Paired axial CT (left) and PSMA PET (right), 18F tracer.
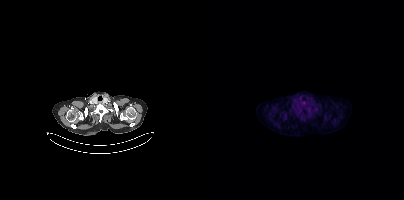
No PSMA-avid tumor lesions on this slice.